Technique: Two-panel axial: CT | PSMA PET, 18F tracer. acquired on Siemens Biograph mCT Flow 20. slice 60 of 377.
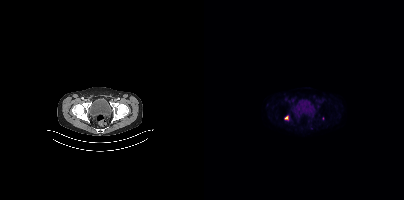
Findings: Coordinates are pixels of the whole 404×200 image, on the PET (right) panel. Small PSMA-avid focus (2 to 4 PET voxels across) near (center x, center y): (286, 117).